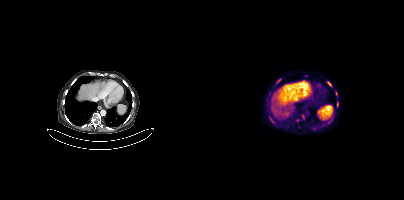
Coordinates are pixels of the whole 404×200 image, on the PET (right) panel. (showing 6 of 9 foci) PSMA-avid tumor lesion bounding boxes (x1, y1, x2, y2): x1=302 y1=114 x2=304 y2=119; x1=270 y1=120 x2=275 y2=124; x1=327 y1=82 x2=331 y2=86; x1=337 y1=102 x2=338 y2=106; x1=331 y1=105 x2=333 y2=109. Small PSMA-avid focus (2 to 4 PET voxels across) near (center x, center y): (278, 80).